Paired axial CT (left) and PSMA PET (right), 68Ga tracer.
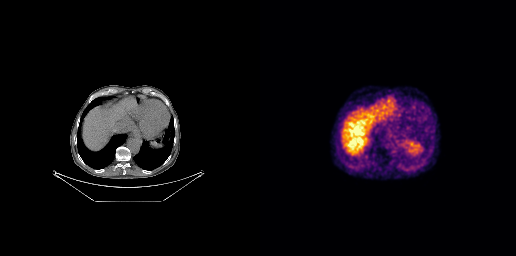
No tumor lesions annotated on this slice.